- a rectangle over the head was blacked out to remove identifiable facial features
- Two-panel axial: CT | PSMA PET, 18F tracer
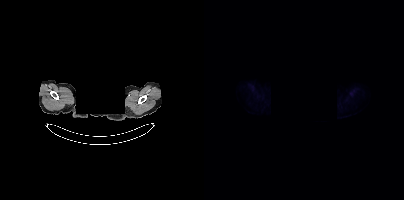
Findings: No PSMA-avid tumor lesions on this slice.